Paired axial CT (left) and PSMA PET (right), [18F]PSMA-1007 tracer. Acquired on Siemens Biograph mCT Flow 20. Slice 23 of 413. PET matrix 200×200, 4.1 mm in-plane voxel size.
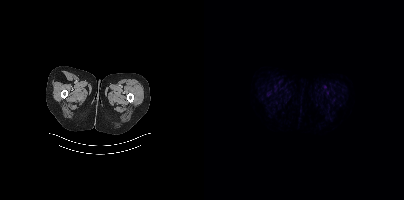
This slice has no annotated PSMA-avid lesion.